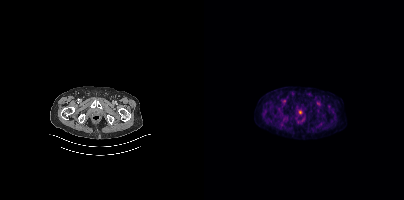
No tumor lesions annotated on this slice.